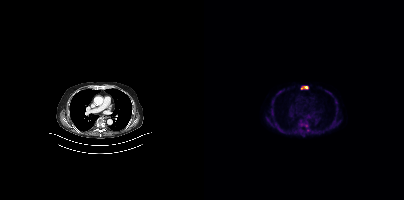
Coordinates are pixels of the whole 404×200 image, on the PET (right) panel. PSMA-avid tumor lesion bounding boxes (x0, y0)-(x1, y1): (303, 123)-(309, 130) / (301, 86)-(308, 89). Small PSMA-avid focus (2 to 4 PET voxels across) near (center x, center y): (272, 115). Two-panel axial: CT | PSMA PET, 18F-PSMA tracer. PET matrix 200×200, 4.1 mm in-plane voxel size.